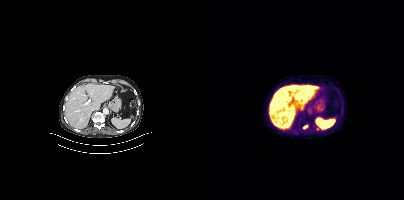
Technique: Left: CT. Right: PSMA PET, same axial level, 18F-PSMA tracer. slice position z = -1164 mm.
Findings: Coordinates are pixels of the whole 404×200 image, on the PET (right) panel. Small PSMA-avid foci (2 to 4 PET voxels across) near (center x, center y): (305, 127); (318, 128).